Technique: Paired axial CT (left) and PSMA PET (right), 68Ga-PSMA tracer. PET matrix 256×256, 2.7 mm in-plane voxel size.
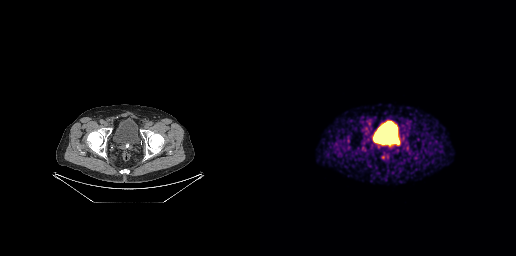
Findings: Coordinates are pixels of the whole 516×256 image, on the PET (right) panel. PSMA-avid tumor lesion bounding box (x0,y0,x1,y1): [396,140,399,144].